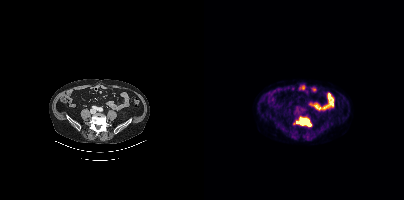
Left: CT. Right: PSMA PET, same axial level, [18F]PSMA-1007 tracer. Slice 131 of 403.
Coordinates are pixels of the whole 404×200 image, on the PET (right) panel. PSMA-avid tumor lesion bounding boxes:
| # | x0 | y0 | x1 | y1 |
|---|---|---|---|---|
| 1 | 296 | 117 | 311 | 126 |